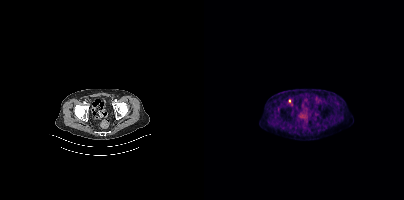
{"modality":"PSMA PET/CT","view":"axial","tracer":"[18F]PSMA-1007","image_size":[404,200],"boxes_on":"pet_panel","coord_format":"x0,y0,x1,y1","lesion_bboxes":[],"small_foci_centers":[[289,100]]}